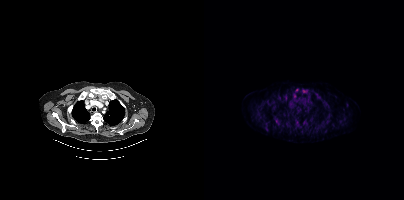
Two-panel axial: CT | PSMA PET, 18F tracer. Slice position z = -381 mm. Coordinates are pixels of the whole 404×200 image, on the PET (right) panel. (showing 1 of 2 foci) Small PSMA-avid focus (2 to 4 PET voxels across) near (center x, center y): (294, 96).